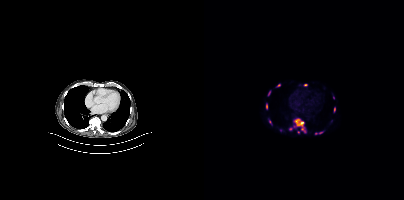
Coordinates are pixels of the whole 404×200 image, on the PET (right) panel. PSMA-avid tumor lesion bounding boxes (partial; 3 more foci not listed):
| # | x0 | y0 | x1 | y1 |
|---|---|---|---|---|
| 1 | 290 | 118 | 306 | 133 |
| 2 | 266 | 104 | 267 | 109 |
| 3 | 318 | 131 | 323 | 133 |
| 4 | 268 | 91 | 270 | 95 |
Small PSMA-avid foci (2 to 4 PET voxels across) near (center x, center y): (305, 85); (298, 132); (279, 85); (334, 110).
Two-panel axial: CT | PSMA PET, 18F tracer. Slice 250 of 387. PET matrix 200×200, 4.1 mm in-plane voxel size.